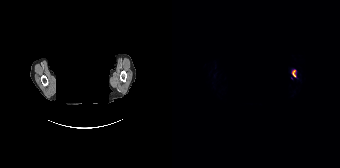
An anonymization step blacked out a rectangle over the head in this scan. Left: CT. Right: PSMA PET, same axial level, 18F-PSMA tracer. Slice position z = -620 mm. Coordinates are pixels of the whole 340×168 image, on the PET (right) panel. PSMA-avid tumor lesion bounding box (x1, y1, x2, y2): x1=292 y1=69 x2=296 y2=77. Small PSMA-avid focus (2 to 4 PET voxels across) near (center x, center y): (291, 78).